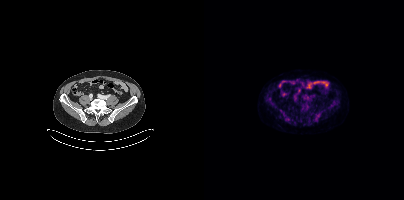
Left: CT. Right: PSMA PET, same axial level, 18F tracer. PET matrix 200×200, 4.1 mm in-plane voxel size. No tumor lesions annotated on this slice.